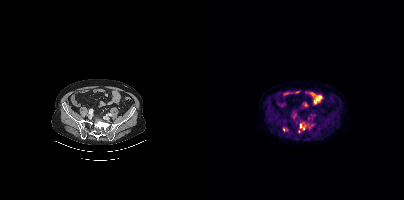
- Paired axial CT (left) and PSMA PET (right), 18F tracer
- PET matrix 200×200, 4.1 mm in-plane voxel size
Findings: Coordinates are pixels of the whole 404×200 image, on the PET (right) panel. PSMA-avid tumor lesion bounding box (x1, y1, x2, y2): x1=283 y1=128 x2=287 y2=131. Small PSMA-avid foci (2 to 4 PET voxels across) near (center x, center y): (300, 125); (303, 128).